Left: CT. Right: PSMA PET, same axial level, 18F-PSMA tracer.
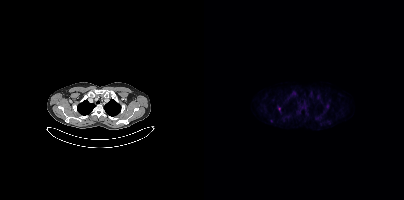
Coordinates are pixels of the whole 404×200 image, on the PET (right) panel. Small PSMA-avid focus (2 to 4 PET voxels across) near (center x, center y): (279, 108).